Two-panel axial: CT | PSMA PET, 18F-PSMA tracer. Acquired on Siemens Biograph mCT Flow 20. PET matrix 200×200, 4.1 mm in-plane voxel size.
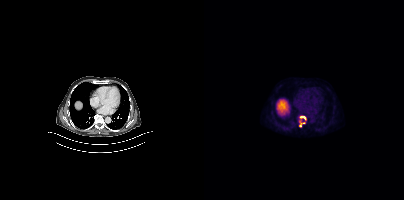
Coordinates are pixels of the whole 404×200 image, on the PET (right) panel. PSMA-avid tumor lesion bounding boxes:
| # | x0 | y0 | x1 | y1 |
|---|---|---|---|---|
| 1 | 299 | 120 | 305 | 127 |
| 2 | 299 | 116 | 306 | 120 |